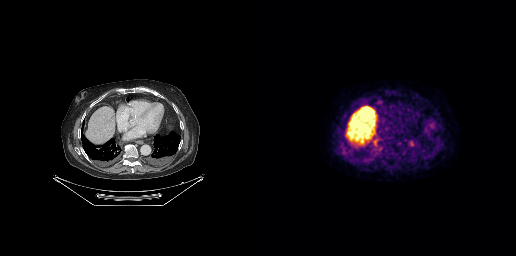
Left: CT. Right: PSMA PET, same axial level, 18F-PSMA tracer. PET matrix 256×256, 2.7 mm in-plane voxel size.
Coordinates are pixels of the whole 516×256 image, on the PET (right) panel. PSMA-avid tumor lesion bounding boxes (partial; 1 more focus not listed):
| # | x0 | y0 | x1 | y1 |
|---|---|---|---|---|
| 1 | 376 | 145 | 382 | 151 |
Small PSMA-avid foci (2 to 4 PET voxels across) near (center x, center y): (431, 125); (411, 143).